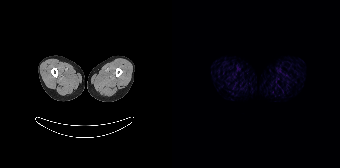
- Left: CT. Right: PSMA PET, same axial level, 68Ga tracer
Findings: Negative for PSMA-avid disease on this slice.